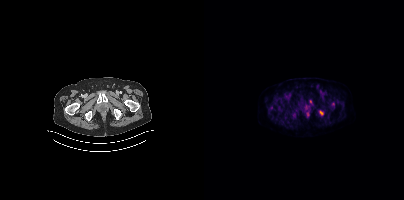
Paired axial CT (left) and PSMA PET (right), 18F-PSMA tracer. Slice position z = -1478 mm.
Coordinates are pixels of the whole 404×200 image, on the PET (right) panel. PSMA-avid tumor lesion bounding boxes:
| # | x0 | y0 | x1 | y1 |
|---|---|---|---|---|
| 1 | 332 | 102 | 334 | 106 |
Small PSMA-avid foci (2 to 4 PET voxels across) near (center x, center y): (321, 112); (310, 101).